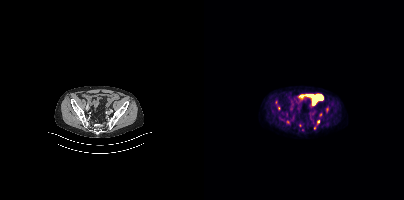
Coordinates are pixels of the whole 404×200 image, on the PET (right) panel. (showing 2 of 5 foci) Small PSMA-avid foci (2 to 4 PET voxels across) near (center x, center y): (327, 109); (318, 121). Two-panel axial: CT | PSMA PET, 18F-PSMA tracer.